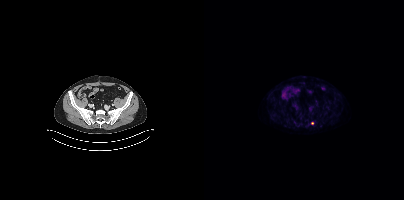
Coordinates are pixels of the whole 404×200 image, on the PET (right) panel. Small PSMA-avid focus (2 to 4 PET voxels across) near (center x, center y): (312, 123).